Paired axial CT (left) and PSMA PET (right), 68Ga tracer. Acquired on Siemens Biograph 64-4R TruePoint. The head region is masked for de-identification.
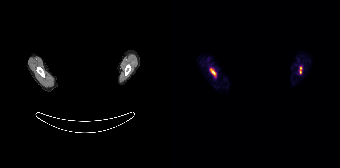
Coordinates are pixels of the whole 340×168 image, on the PET (right) panel. PSMA-avid tumor lesion bounding boxes (x0, y0)-(x1, y1): (210, 68)-(216, 76); (300, 67)-(301, 73).